Technique: Two-panel axial: CT | PSMA PET, [18F]PSMA-1007 tracer. acquired on Siemens Biograph mCT Flow 20. slice position z = -798 mm.
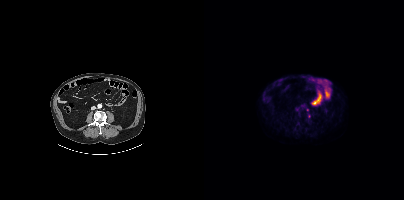
Findings: Coordinates are pixels of the whole 404×200 image, on the PET (right) panel. Small PSMA-avid foci (2 to 4 PET voxels across) near (center x, center y): (309, 116); (307, 109).